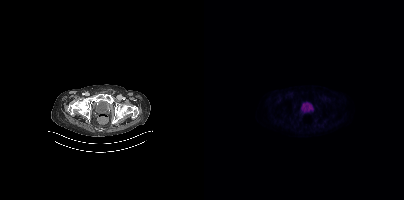
Findings: Coordinates are pixels of the whole 404×200 image, on the PET (right) panel. Small PSMA-avid focus (2 to 4 PET voxels across) near (center x, center y): (312, 108).
- Two-panel axial: CT | PSMA PET, 18F tracer
- acquired on Siemens Biograph mCT Flow 20